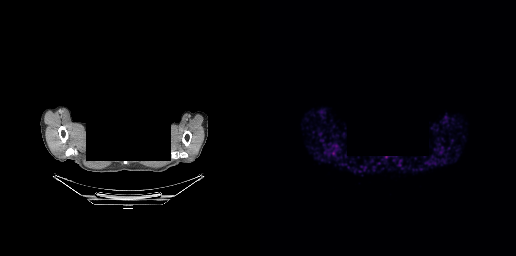
- head region blanked for anonymization (face removed)
- Paired axial CT (left) and PSMA PET (right), 68Ga tracer
Findings: This slice has no annotated PSMA-avid lesion.